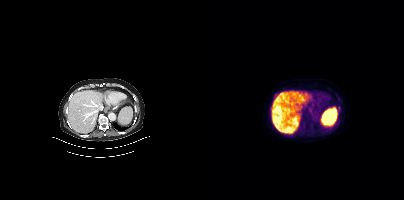
modality: PSMA PET/CT | tracer: 18F-PSMA | view: axial | PET matrix: 200×200
This slice has no annotated PSMA-avid lesion.